modality: PSMA PET/CT | tracer: 18F | view: axial
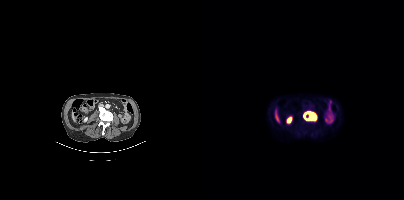
Coordinates are pixels of the whole 404×200 image, on the PET (right) panel. PSMA-avid tumor lesion bounding box (x1, y1, x2, y2): x1=304 y1=112 x2=316 y2=120.